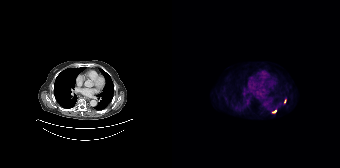
Coordinates are pixels of the whole 340×168 image, on the PET (right) panel. PSMA-avid tumor lesion bounding box (x1, y1, x2, y2): x1=272 y1=110 x2=276 y2=112. Small PSMA-avid focus (2 to 4 PET voxels across) near (center x, center y): (284, 101).